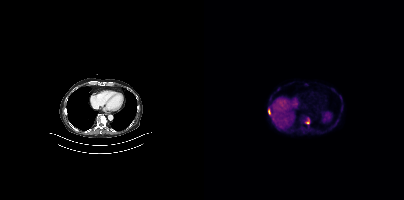
- Paired axial CT (left) and PSMA PET (right), [18F]PSMA-1007 tracer
- PET matrix 200×200, 4.1 mm in-plane voxel size
Findings: Coordinates are pixels of the whole 404×200 image, on the PET (right) panel. PSMA-avid tumor lesion bounding boxes (x0, y0)-(x1, y1): (301, 115)-(309, 124); (268, 109)-(270, 113).